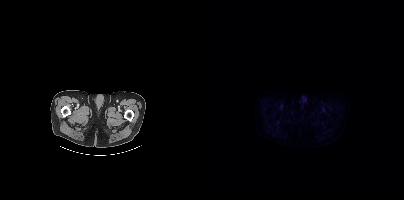
modality: PSMA PET/CT | tracer: 18F | view: axial | PET matrix: 200×200
No tumor lesions annotated on this slice.